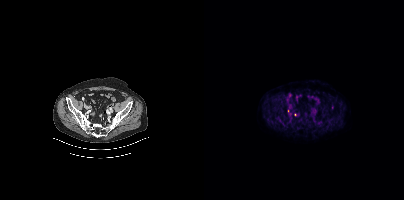
Left: CT. Right: PSMA PET, same axial level, 18F-PSMA tracer. Slice position z = -1473 mm. Only PSMA-avid lesion pieces thinner than 2 PET voxels on this slice (not listed).